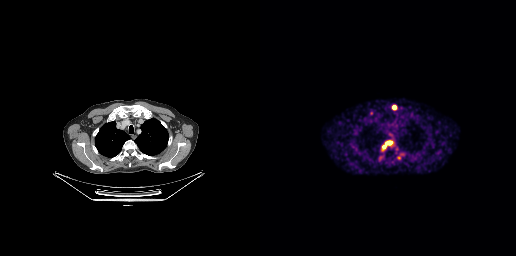
Coordinates are pixels of the whole 516×256 image, on the PET (right) panel. PSMA-avid tumor lesion bounding boxes (x1, y1, x2, y2): x1=383 y1=141 x2=393 y2=148 / x1=392 y1=105 x2=396 y2=109. Small PSMA-avid foci (2 to 4 PET voxels across) near (center x, center y): (398, 157) / (371, 113). Left: CT. Right: PSMA PET, same axial level, 68Ga-PSMA tracer.